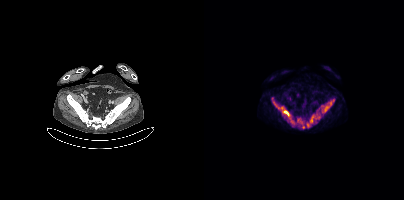
Coordinates are pixels of the whole 404×200 image, on the PET (right) panel. (showing 5 of 7 foci) PSMA-avid tumor lesion bounding boxes (x0, y0)-(x1, y1): (288, 116)-(305, 128); (306, 116)-(314, 127); (272, 97)-(278, 107); (324, 101)-(331, 111); (283, 110)-(289, 116).